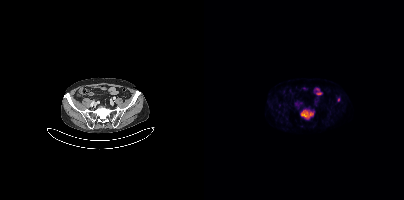
{"modality":"PSMA PET/CT","view":"axial","tracer":"18F-PSMA","image_size":[404,200],"boxes_on":"pet_panel","coord_format":"x0,y0,x1,y1","lesion_bboxes":[[300,109,313,119]],"small_foci_centers":[[338,99]]}